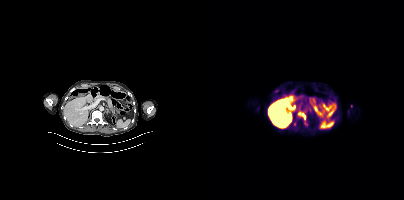
Coordinates are pixels of the whole 404×200 image, on the PET (right) panel. (showing 1 of 2 foci) PSMA-avid tumor lesion bounding box (x1, y1, x2, y2): x1=297 y1=111 x2=306 y2=120.